Technique: Paired axial CT (left) and PSMA PET (right), [18F]PSMA-1007 tracer. slice position z = -407 mm.
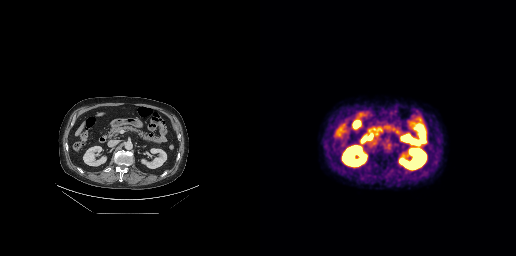
Findings: Negative for PSMA-avid disease on this slice.